Two-panel axial: CT | PSMA PET, [18F]PSMA-1007 tracer. Acquired on Siemens Biograph mCT Flow 20. Slice 395 of 417. Privacy masking over the head, with the pixels inside a rectangle set to black.
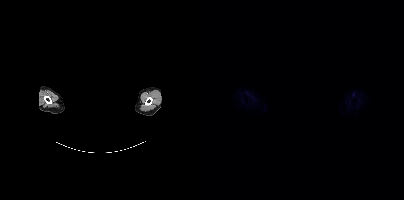
No PSMA-avid tumor lesions on this slice.